modality: PSMA PET/CT | tracer: 18F-PSMA | view: axial
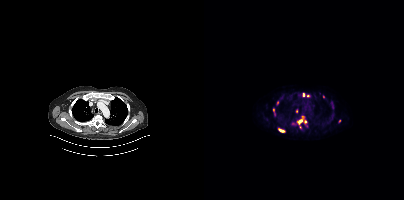
Coordinates are pixels of the whole 404×200 image, on the PET (right) panel. (showing 10 of 12 foci) PSMA-avid tumor lesion bounding boxes (x0,y0,x1,y1): [297,116,306,124] [278,128,285,132] [331,102,333,108]. Small PSMA-avid foci (2 to 4 PET voxels across) near (center x, center y): (303, 94) (323, 96) (308, 95) (273, 109) (296, 111) (339, 120) (277, 102).